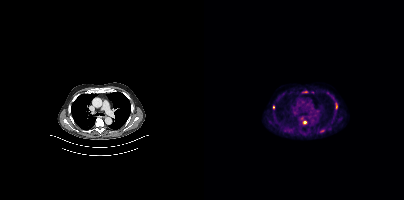
Paired axial CT (left) and PSMA PET (right), 18F tracer. Acquired on Siemens Biograph mCT Flow 20. Slice 294 of 405. Coordinates are pixels of the whole 404×200 image, on the PET (right) panel. PSMA-avid tumor lesion bounding box (x0,y0,x1,y1): [336,104,337,108]. Small PSMA-avid foci (2 to 4 PET voxels across) near (center x, center y): (304, 122); (273, 107); (305, 91).